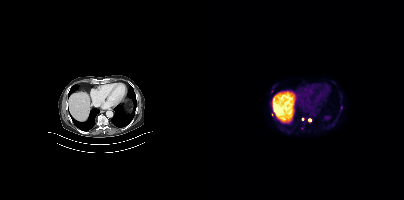
Technique: Paired axial CT (left) and PSMA PET (right), [18F]PSMA-1007 tracer. acquired on Siemens Biograph mCT Flow 20. slice 262 of 421. PET matrix 200×200, 4.1 mm in-plane voxel size.
Findings: Coordinates are pixels of the whole 404×200 image, on the PET (right) panel. Small PSMA-avid foci (2 to 4 PET voxels across) near (center x, center y): (341, 107); (309, 120); (302, 118).